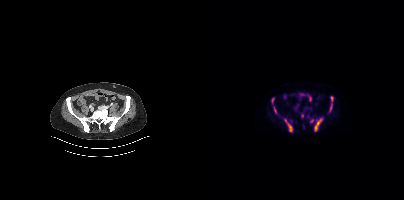
modality: PSMA PET/CT | tracer: 18F | view: axial
Coordinates are pixels of the whole 404×200 image, on the PET (right) panel. PSMA-avid tumor lesion bounding boxes (x1, y1, x2, y2): x1=314 y1=118 x2=322 y2=131; x1=284 y1=119 x2=292 y2=132; x1=331 y1=96 x2=333 y2=101; x1=330 y1=104 x2=332 y2=110; x1=274 y1=107 x2=276 y2=113; x1=272 y1=98 x2=274 y2=102. Small PSMA-avid foci (2 to 4 PET voxels across) near (center x, center y): (301, 115); (311, 121).